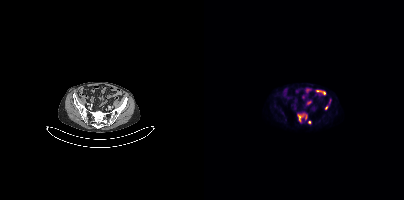
Paired axial CT (left) and PSMA PET (right), 18F tracer. Acquired on Siemens Biograph mCT Flow 20. Slice 100 of 391.
Coordinates are pixels of the whole 404×200 image, on the PET (right) panel. PSMA-avid tumor lesion bounding boxes:
| # | x0 | y0 | x1 | y1 |
|---|---|---|---|---|
| 1 | 298 | 114 | 306 | 123 |
Small PSMA-avid foci (2 to 4 PET voxels across) near (center x, center y): (309, 122); (326, 107).